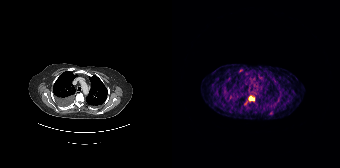
modality: PSMA PET/CT | tracer: 68Ga | view: axial | PET matrix: 168×168
Coordinates are pixels of the whole 340×168 image, on the PET (right) panel. PSMA-avid tumor lesion bounding box (x1, y1, x2, y2): x1=249 y1=96 x2=254 y2=100.